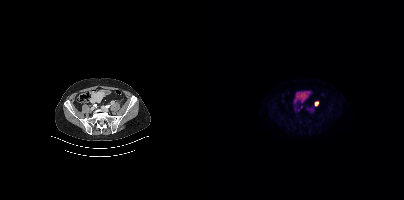
Paired axial CT (left) and PSMA PET (right), 18F tracer. Acquired on Siemens Biograph mCT Flow 20.
Coordinates are pixels of the whole 404×200 image, on the PET (right) panel. PSMA-avid tumor lesion bounding boxes:
| # | x0 | y0 | x1 | y1 |
|---|---|---|---|---|
| 1 | 314 | 101 | 318 | 106 |